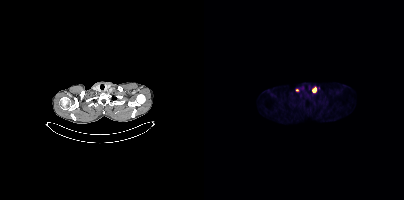
Coordinates are pixels of the whole 404×200 image, on the PET (right) panel. PSMA-avid tumor lesion bounding box (x1, y1, x2, y2): x1=312 y1=88 x2=316 y2=92. Small PSMA-avid focus (2 to 4 PET voxels across) near (center x, center y): (297, 89).